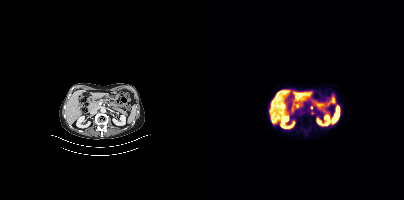
Findings: Coordinates are pixels of the whole 404×200 image, on the PET (right) panel. (showing 1 of 2 foci) Small PSMA-avid focus (2 to 4 PET voxels across) near (center x, center y): (311, 107).
- Left: CT. Right: PSMA PET, same axial level, [18F]PSMA-1007 tracer
- acquired on Siemens Biograph mCT Flow 20
- slice 190 of 401
- PET matrix 200×200, 4.1 mm in-plane voxel size